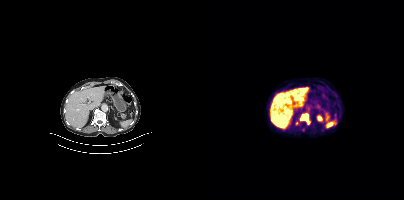
{"modality":"PSMA PET/CT","view":"axial","tracer":"18F","image_size":[404,200],"boxes_on":"pet_panel","coord_format":"x0,y0,x1,y1","partial":true,"lesion_bboxes":[[300,113,309,124]],"small_foci_centers":[[297,123]]}